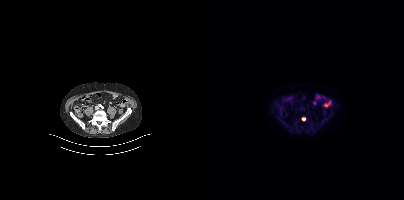
Coordinates are pixels of the whole 404×200 image, on the PET (right) panel. Small PSMA-avid focus (2 to 4 PET voxels across) near (center x, center y): (303, 118).